Left: CT. Right: PSMA PET, same axial level, 68Ga-PSMA tracer.
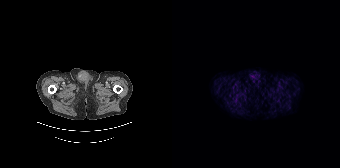
No tumor lesions annotated on this slice.